Two-panel axial: CT | PSMA PET, 68Ga tracer.
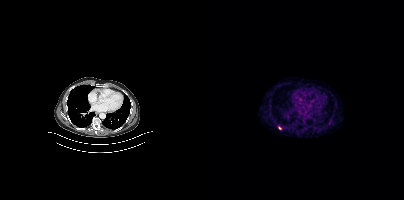
Coordinates are pixels of the whole 404×200 image, on the PET (right) panel. Small PSMA-avid focus (2 to 4 PET voxels across) near (center x, center y): (279, 128).